- Left: CT. Right: PSMA PET, same axial level, 18F tracer
- acquired on Siemens Biograph mCT Flow 20
- slice 284 of 375
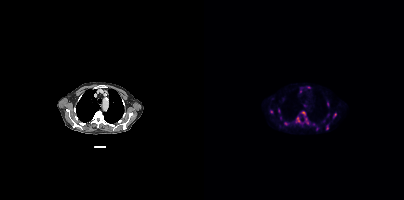
Findings: Coordinates are pixels of the whole 404×200 image, on the PET (right) panel. (showing 10 of 13 foci) PSMA-avid tumor lesion bounding boxes (x0,y0,x1,y1): [301,111,308,124]; [295,116,303,123]; [284,122,288,125]; [333,113,336,118]; [327,102,329,106]. Small PSMA-avid foci (2 to 4 PET voxels across) near (center x, center y): (271, 111); (327, 127); (278, 111); (308, 87); (300, 91).